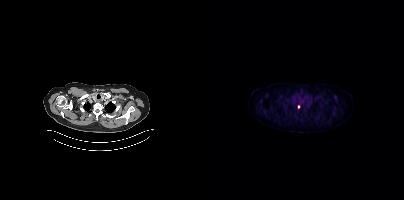
modality: PSMA PET/CT | tracer: [18F]PSMA-1007 | view: axial | PET matrix: 200×200
Coordinates are pixels of the whole 404×200 image, on the PET (right) panel. Small PSMA-avid focus (2 to 4 PET voxels across) near (center x, center y): (298, 106).